modality: PSMA PET/CT | tracer: 18F | view: axial
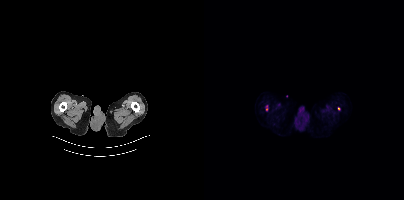
Coordinates are pixels of the whole 404×200 image, on the PET (right) panel. PSMA-avid tumor lesion bounding box (x0, y0)-(x1, y1): (266, 105)-(267, 110). Small PSMA-avid focus (2 to 4 PET voxels across) near (center x, center y): (338, 108).